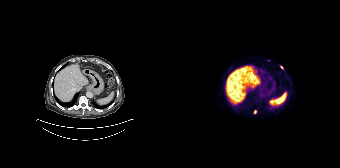
Coordinates are pixels of the whole 340×168 image, on the PET (right) panel. (showing 2 of 3 foci) PSMA-avid tumor lesion bounding box (x0, y0)-(x1, y1): (280, 65)-(283, 69). Small PSMA-avid focus (2 to 4 PET voxels across) near (center x, center y): (255, 111).